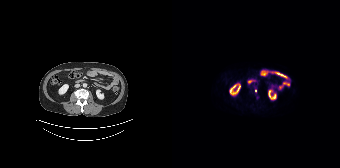
Left: CT. Right: PSMA PET, same axial level, 18F tracer. PET matrix 168×168, 4.1 mm in-plane voxel size. Coordinates are pixels of the whole 340×168 image, on the PET (right) panel. Small PSMA-avid focus (2 to 4 PET voxels across) near (center x, center y): (255, 90).